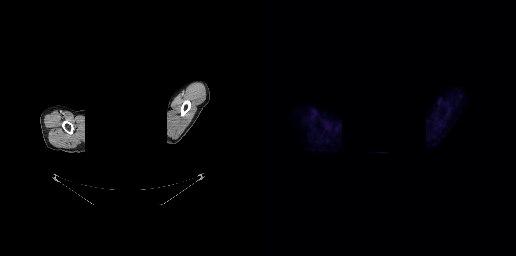
Two-panel axial: CT | PSMA PET, [18F]PSMA-1007 tracer. The head region is masked for de-identification. No tumor lesions annotated on this slice.